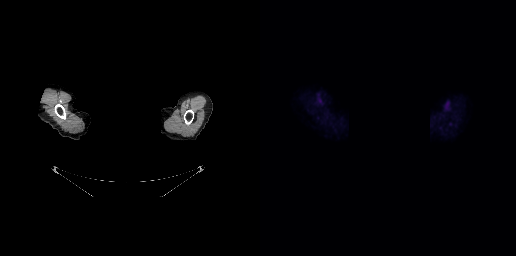
{"modality":"PSMA PET/CT","view":"axial","tracer":"18F","image_size":[516,256],"boxes_on":"pet_panel","coord_format":"x0,y0,x1,y1","psma_avid_lesions":false,"deidentification":"rectangular block over head set to black"}